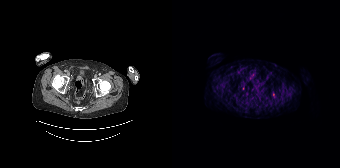
- Two-panel axial: CT | PSMA PET, 68Ga tracer
- slice position z = -770 mm
Findings: Coordinates are pixels of the whole 340×168 image, on the PET (right) panel. (showing 1 of 2 foci) Small PSMA-avid focus (2 to 4 PET voxels across) near (center x, center y): (273, 94).